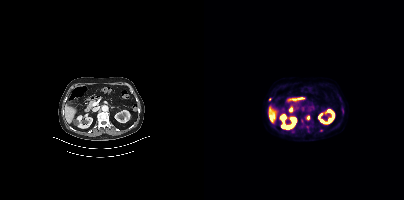
Coordinates are pixels of the whole 404×200 image, on the PET (right) panel. (showing 4 of 6 foci) Small PSMA-avid foci (2 to 4 PET voxels across) near (center x, center y): (308, 117); (321, 130); (269, 99); (342, 110). Paired axial CT (left) and PSMA PET (right), 18F tracer. PET matrix 200×200, 4.1 mm in-plane voxel size.